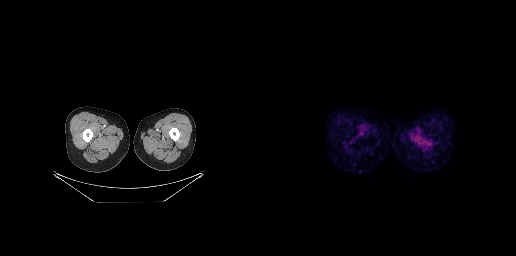
No tumor lesions annotated on this slice.